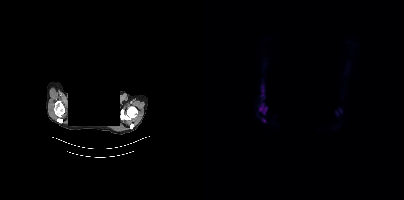
Findings: Coordinates are pixels of the whole 404×200 image, on the PET (right) panel. (showing 2 of 3 foci) PSMA-avid tumor lesion bounding box (x0,y0,x1,y1): [259,103,267,114]. Small PSMA-avid focus (2 to 4 PET voxels across) near (center x, center y): (263, 119).
- Two-panel axial: CT | PSMA PET, 18F-PSMA tracer
- acquired on Siemens Biograph mCT Flow 20
- slice position z = -270 mm
- PET matrix 200×200, 4.1 mm in-plane voxel size
- head region blanked for anonymization (face removed)